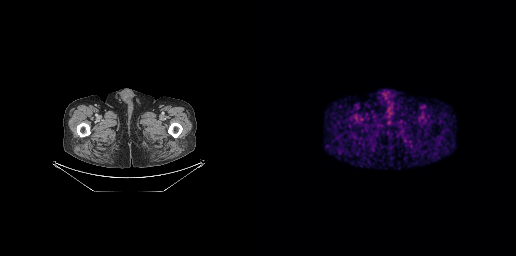
Negative for PSMA-avid disease on this slice.